Technique: Two-panel axial: CT | PSMA PET, 68Ga-PSMA tracer. acquired on Siemens Biograph mCT Flow 20. PET matrix 200×200, 4.1 mm in-plane voxel size.
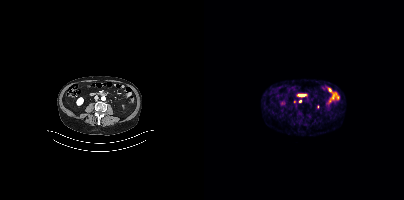
Findings: Coordinates are pixels of the whole 404×200 image, on the PET (right) panel. Small PSMA-avid focus (2 to 4 PET voxels across) near (center x, center y): (300, 101).